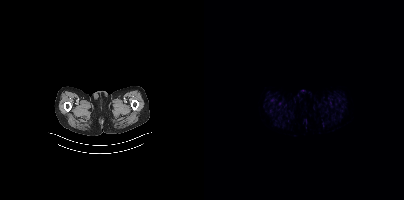
Findings: Negative for PSMA-avid disease on this slice.
- Left: CT. Right: PSMA PET, same axial level, 18F tracer